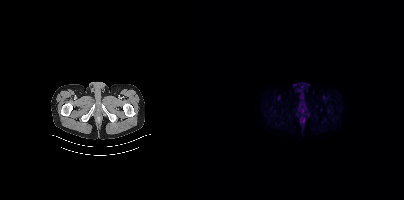
No PSMA-avid tumor lesions on this slice.